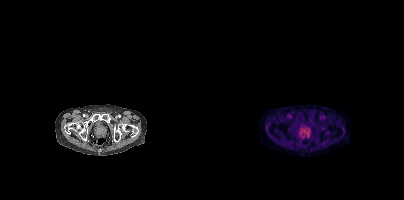
Coordinates are pixels of the whole 404×200 image, on the PET (right) panel. (showing 2 of 3 foci) PSMA-avid tumor lesion bounding box (x0,y0,x1,y1): [302,133,309,138]. Small PSMA-avid focus (2 to 4 PET voxels across) near (center x, center y): (302, 118). Two-panel axial: CT | PSMA PET, 18F-PSMA tracer. Slice position z = -406 mm.